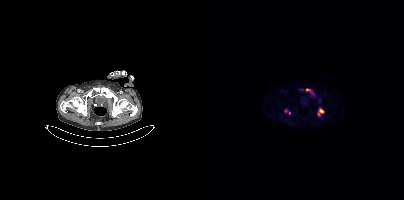
modality: PSMA PET/CT | tracer: 18F-PSMA | view: axial | PET matrix: 200×200
Coordinates are pixels of the whole 404×200 image, on the PET (right) panel. (showing 3 of 4 foci) PSMA-avid tumor lesion bounding boxes (x0,y0,x1,y1): [317,108,324,116] [306,89,310,91]. Small PSMA-avid focus (2 to 4 PET voxels across) near (center x, center y): (285, 109).